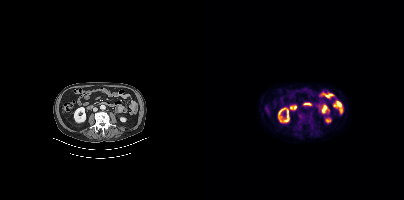
Negative for PSMA-avid disease on this slice.